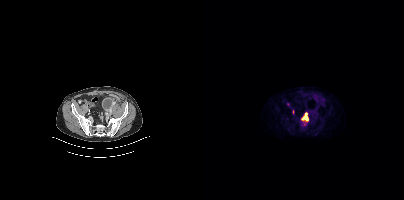
Coordinates are pixels of the whole 404×200 image, on the PET (right) panel. (showing 1 of 2 foci) PSMA-avid tumor lesion bounding box (x0,y0,x1,y1): [301,112,308,121]. Paired axial CT (left) and PSMA PET (right), 18F tracer. PET matrix 200×200, 4.1 mm in-plane voxel size.